De-identified by setting a box covering the face to black before release. Left: CT. Right: PSMA PET, same axial level, 68Ga tracer.
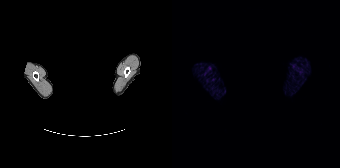
No tumor lesions annotated on this slice.